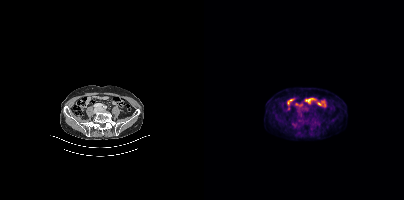
{"modality":"PSMA PET/CT","view":"axial","tracer":"[18F]PSMA-1007","image_size":[404,200],"boxes_on":"pet_panel","coord_format":"x0,y0,x1,y1","psma_avid_lesions":false}